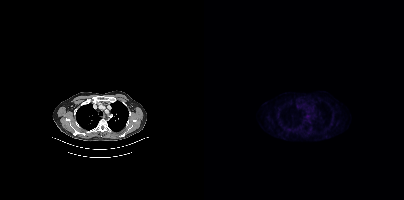
Left: CT. Right: PSMA PET, same axial level, 18F-PSMA tracer. PET matrix 200×200, 4.1 mm in-plane voxel size. No PSMA-avid tumor lesions on this slice.